Technique: Two-panel axial: CT | PSMA PET, 18F-PSMA tracer. PET matrix 200×200, 4.1 mm in-plane voxel size.
Note: A rectangular privacy mask was applied before release.
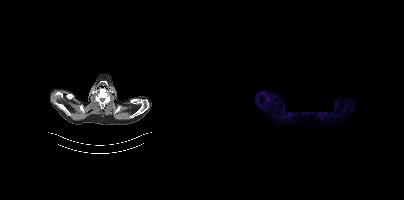
Findings: This slice has no annotated PSMA-avid lesion.